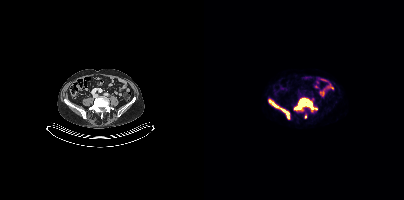
modality: PSMA PET/CT | tracer: [18F]PSMA-1007 | view: axial | PET matrix: 200×200
Coordinates are pixels of the whole 404×200 image, on the PET (right) panel. PSMA-avid tumor lesion bounding boxes (x0, y0)-(x1, y1): (294, 98)-(316, 111) / (269, 100)-(289, 118). Small PSMA-avid focus (2 to 4 PET voxels across) near (center x, center y): (305, 116).